Privacy masking over the head, with the pixels inside a rectangle set to black. Left: CT. Right: PSMA PET, same axial level, 68Ga-PSMA tracer. PET matrix 168×168, 4.1 mm in-plane voxel size.
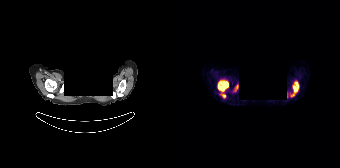
Coordinates are pixels of the whole 340×168 image, on the PET (right) panel. PSMA-avid tumor lesion bounding boxes (x0,y0,x1,y1): [217,80,228,98] [290,80,299,97] [234,85,238,91].